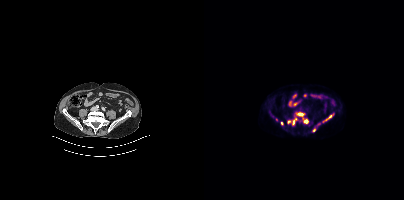
{"image_size":[404,200],"boxes_on":"pet_panel","coord_format":"x0,y0,x1,y1","partial":true,"lesion_bboxes":[[327,113,334,119],[304,120,308,123],[298,113,302,115],[293,120,294,124]],"small_foci_centers":[[314,130],[276,119],[289,122],[281,123]],"modality":"PSMA PET/CT","view":"axial","tracer":"18F"}